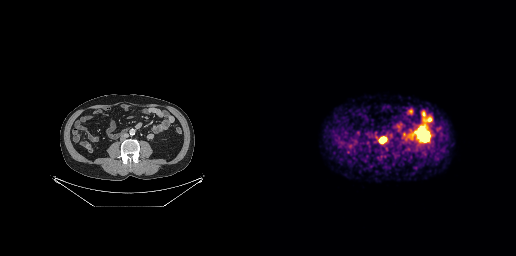
Coordinates are pixels of the whole 516×256 image, on the PET (right) panel. PSMA-avid tumor lesion bounding box (x0,y0,x1,y1): [378,136,387,143].
modality: PSMA PET/CT | tracer: [68Ga]Ga-PSMA-11 | view: axial